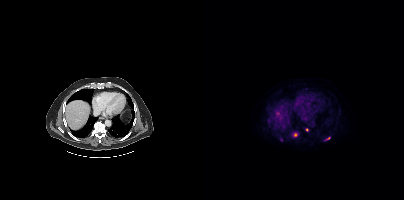
Technique: Two-panel axial: CT | PSMA PET, 18F tracer. PET matrix 200×200, 4.1 mm in-plane voxel size.
Findings: Coordinates are pixels of the whole 404×200 image, on the PET (right) panel. PSMA-avid tumor lesion bounding boxes (x0,y0,x1,y1): [293,132,297,136] [324,137,329,140]. Small PSMA-avid foci (2 to 4 PET voxels across) near (center x, center y): (307, 129) (281, 139).